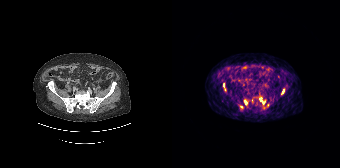
Paired axial CT (left) and PSMA PET (right), [68Ga]Ga-PSMA-11 tracer. Acquired on Siemens Biograph 64-4R TruePoint. Coordinates are pixels of the whole 340×168 image, on the PET (right) panel. (showing 5 of 6 foci) PSMA-avid tumor lesion bounding boxes (x0, y0)-(x1, y1): (259, 97)-(264, 104) | (223, 83)-(226, 90) | (244, 100)-(247, 104) | (282, 89)-(284, 93). Small PSMA-avid focus (2 to 4 PET voxels across) near (center x, center y): (241, 106).